- Two-panel axial: CT | PSMA PET, [68Ga]Ga-PSMA-11 tracer
- PET matrix 256×256, 2.7 mm in-plane voxel size
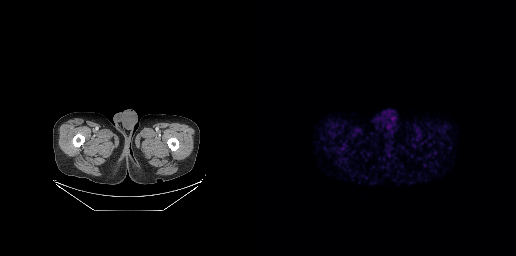
Findings: This slice has no annotated PSMA-avid lesion.